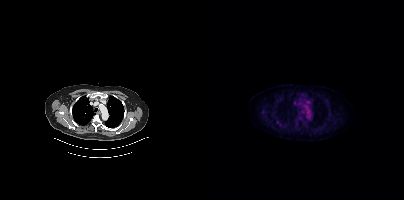
Coordinates are pixels of the whole 404×200 image, on the PET (right) panel. Small PSMA-avid focus (2 to 4 PET voxels across) near (center x, center y): (277, 122).